Technique: Left: CT. Right: PSMA PET, same axial level, 18F tracer. acquired on Siemens Biograph mCT Flow 20. PET matrix 200×200, 4.1 mm in-plane voxel size.
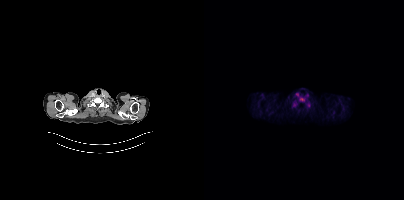
Findings: Negative for PSMA-avid disease on this slice.